Facial anatomy redacted by setting a rectangular region of the head to black.
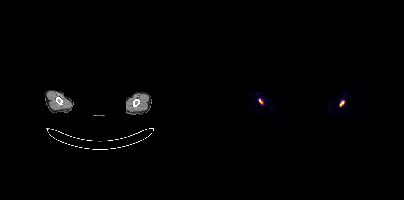
Coordinates are pixels of the whole 404×200 image, on the PET (right) panel. PSMA-avid tumor lesion bounding boxes (x1, y1, x2, y2): x1=340 y1=101 x2=344 y2=105 / x1=259 y1=99 x2=262 y2=103.